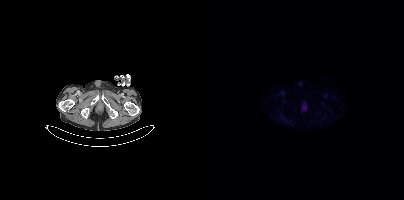
{"modality":"PSMA PET/CT","view":"axial","tracer":"18F-PSMA","image_size":[404,200],"boxes_on":"pet_panel","coord_format":"x0,y0,x1,y1","psma_avid_lesions":false}